Privacy masking over the head, with the pixels inside a rectangle set to black.
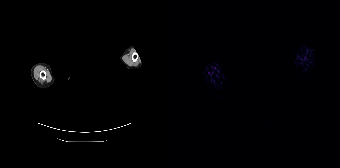
This slice has no annotated PSMA-avid lesion.